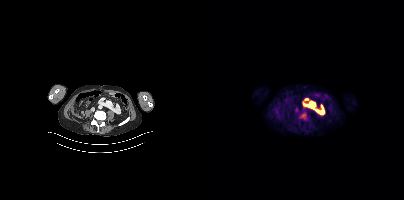
Paired axial CT (left) and PSMA PET (right), 18F-PSMA tracer. Acquired on Siemens Biograph mCT Flow 20. PET matrix 200×200, 4.1 mm in-plane voxel size. Coordinates are pixels of the whole 404×200 image, on the PET (right) panel. Small PSMA-avid focus (2 to 4 PET voxels across) near (center x, center y): (303, 115).